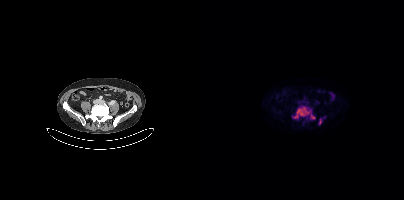
{"modality":"PSMA PET/CT","view":"axial","tracer":"18F","image_size":[404,200],"boxes_on":"pet_panel","coord_format":"x0,y0,x1,y1","partial":true,"lesion_bboxes":[[292,106,315,119],[319,118,321,124]]}